Paired axial CT (left) and PSMA PET (right), 18F-PSMA tracer. Slice 33 of 263. PET matrix 256×256, 2.7 mm in-plane voxel size.
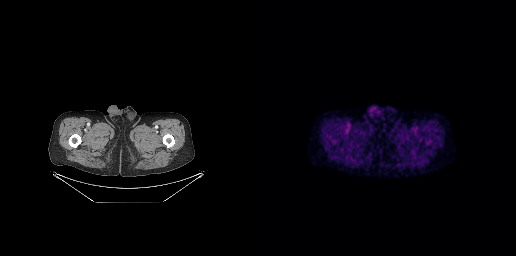
No tumor lesions annotated on this slice.